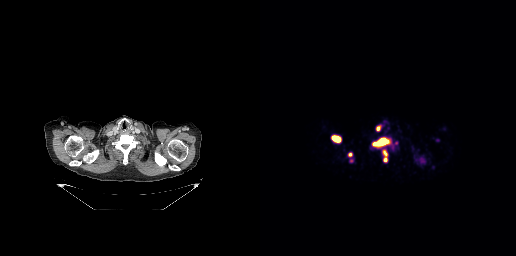
- Two-panel axial: CT | PSMA PET, [68Ga]Ga-PSMA-11 tracer
- acquired on GE Discovery 690
- PET matrix 256×256, 2.7 mm in-plane voxel size
Findings: Coordinates are pixels of the whole 516×256 image, on the PET (right) panel. PSMA-avid tumor lesion bounding boxes (x0,y0,x1,y1): [374,138,387,145]; [332,136,340,142]; [383,150,387,161]; [348,153,352,156].